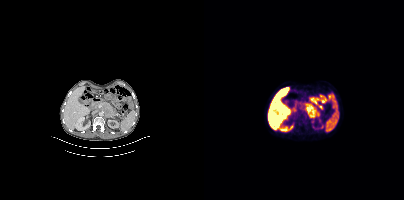
- Paired axial CT (left) and PSMA PET (right), 18F tracer
- acquired on Siemens Biograph mCT Flow 20
- slice position z = -1278 mm
Findings: Coordinates are pixels of the whole 404×200 image, on the PET (right) panel. PSMA-avid tumor lesion bounding box (x0,y0,x1,y1): [305,103,318,117].